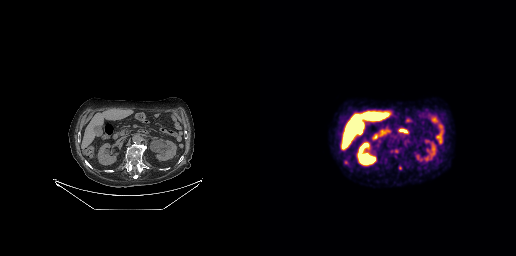
Coordinates are pixels of the whole 516×256 image, on the PET (right) panel. Small PSMA-avid foci (2 to 4 PET voxels across) near (center x, center y): (346, 162) (396, 151) (400, 168). Two-panel axial: CT | PSMA PET, 18F-PSMA tracer. PET matrix 256×256, 2.7 mm in-plane voxel size.